Paired axial CT (left) and PSMA PET (right), [18F]PSMA-1007 tracer. Slice 12 of 429. PET matrix 200×200, 4.1 mm in-plane voxel size.
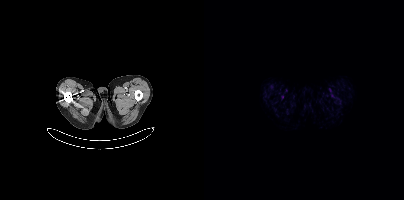
No tumor lesions annotated on this slice.